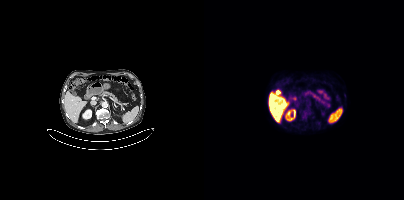
{"modality":"PSMA PET/CT","view":"axial","tracer":"[18F]PSMA-1007","image_size":[404,200],"boxes_on":"pet_panel","coord_format":"x0,y0,x1,y1","psma_avid_lesions":false}